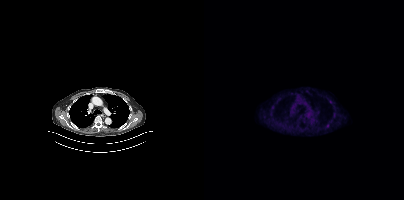
Coordinates are pixels of the whole 404×200 image, on the PET (right) panel. Small PSMA-avid focus (2 to 4 PET voxels across) near (center x, center y): (327, 125). Left: CT. Right: PSMA PET, same axial level, 18F tracer. PET matrix 200×200, 4.1 mm in-plane voxel size.